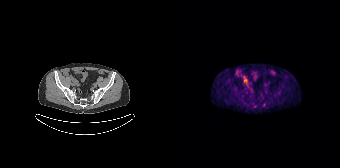
Only PSMA-avid lesion pieces thinner than 2 PET voxels on this slice (not listed).